- Paired axial CT (left) and PSMA PET (right), [18F]PSMA-1007 tracer
- slice 67 of 263
- PET matrix 256×256, 2.7 mm in-plane voxel size
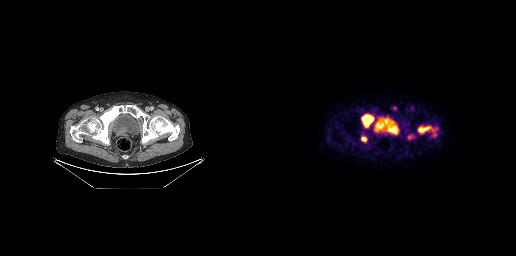
Findings: Coordinates are pixels of the whole 516×256 image, on the PET (right) panel. (showing 5 of 7 foci) PSMA-avid tumor lesion bounding boxes (x1, y1, x2, y2): x1=417 y1=124 x2=433 y2=134; x1=361 y1=114 x2=373 y2=127; x1=361 y1=136 x2=366 y2=141; x1=392 y1=106 x2=396 y2=110. Small PSMA-avid focus (2 to 4 PET voxels across) near (center x, center y): (409, 137).